Paired axial CT (left) and PSMA PET (right), 18F tracer. Slice position z = -1366 mm.
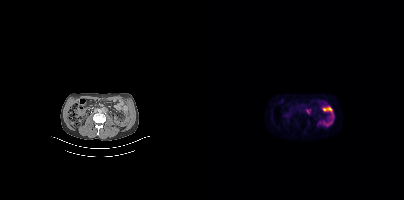
Coordinates are pixels of the whole 404×200 image, on the PET (right) panel. PSMA-avid tumor lesion bounding boxes:
| # | x0 | y0 | x1 | y1 |
|---|---|---|---|---|
| 1 | 305 | 109 | 310 | 113 |